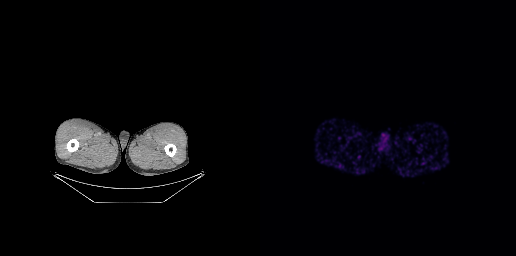
- Two-panel axial: CT | PSMA PET, 68Ga tracer
- slice 12 of 263
Findings: This slice has no annotated PSMA-avid lesion.